modality: PSMA PET/CT | tracer: 18F | view: axial | redaction: facial region redacted
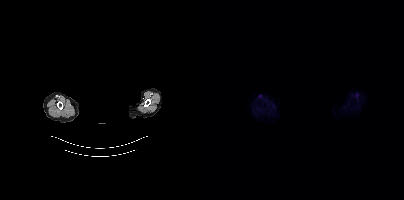
Negative for PSMA-avid disease on this slice.